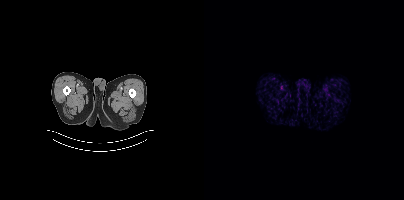
modality: PSMA PET/CT | tracer: [68Ga]Ga-PSMA-11 | view: axial | PET matrix: 200×200
No PSMA-avid tumor lesions on this slice.